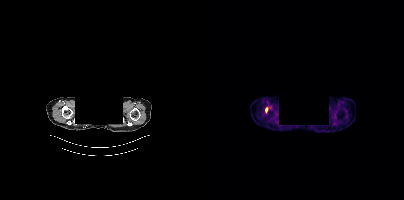
{"modality":"PSMA PET/CT","view":"axial","tracer":"18F","image_size":[404,200],"boxes_on":"pet_panel","coord_format":"x0,y0,x1,y1","de-identification":"facial region redacted","lesion_bboxes":[],"small_foci_centers":[[266,109]]}